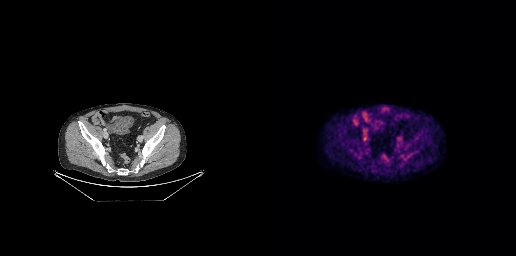
{"modality":"PSMA PET/CT","view":"axial","tracer":"18F","image_size":[516,256],"boxes_on":"pet_panel","coord_format":"x0,y0,x1,y1","lesion_bboxes":[[363,136,366,140]],"small_foci_centers":[[398,140]]}